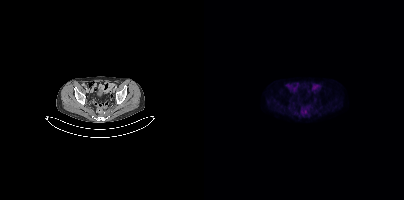
Coordinates are pixels of the whole 404×200 image, on the PET (right) panel. PSMA-avid tumor lesion bounding box (x0, y0)-(x1, y1): (301, 110)-(306, 113).
modality: PSMA PET/CT | tracer: 18F-PSMA | view: axial